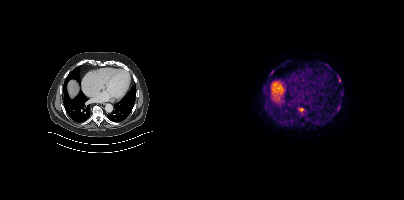
Technique: Two-panel axial: CT | PSMA PET, [18F]PSMA-1007 tracer. slice position z = -430 mm. PET matrix 200×200, 4.1 mm in-plane voxel size.
Findings: Coordinates are pixels of the whole 404×200 image, on the PET (right) panel. PSMA-avid tumor lesion bounding boxes (x0,y0,x1,y1): [298,108,304,111], [263,88,267,92], [336,106,340,111], [323,120,328,124], [340,92,343,96], [325,63,330,68]. Small PSMA-avid focus (2 to 4 PET voxels across) near (center x, center y): (270, 74).